Left: CT. Right: PSMA PET, same axial level, [18F]PSMA-1007 tracer.
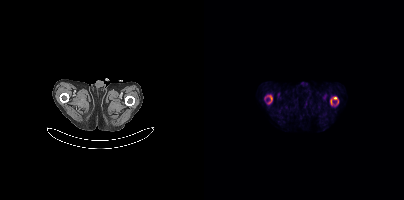
Coordinates are pixels of the whole 404×200 image, on the PET (right) panel. PSMA-avid tumor lesion bounding boxes (partial; 2 more foci not listed):
| # | x0 | y0 | x1 | y1 |
|---|---|---|---|---|
| 1 | 269 | 95 | 272 | 103 |
| 2 | 333 | 97 | 337 | 99 |